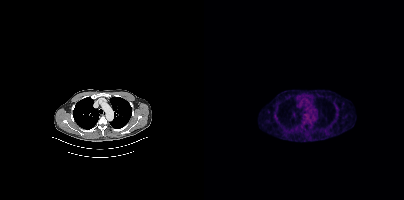
Findings: This slice has no annotated PSMA-avid lesion.
Technique: Left: CT. Right: PSMA PET, same axial level, [18F]PSMA-1007 tracer. slice 332 of 448.